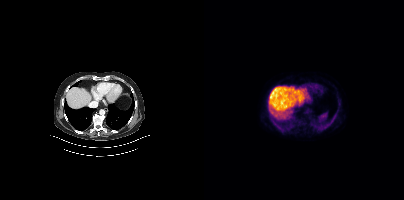
Negative for PSMA-avid disease on this slice.